- Paired axial CT (left) and PSMA PET (right), 18F-PSMA tracer
- acquired on GE Discovery 690
- slice position z = -526 mm
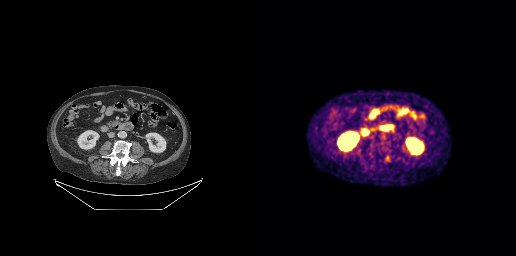
Findings: No tumor lesions annotated on this slice.